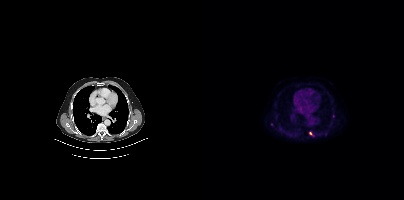
{"image_size":[404,200],"boxes_on":"pet_panel","coord_format":"x0,y0,x1,y1","lesion_bboxes":[],"small_foci_centers":[[310,133]],"modality":"PSMA PET/CT","view":"axial","tracer":"18F"}